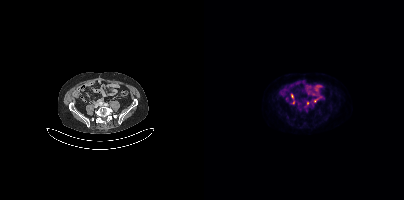
Coordinates are pixels of the whole 404×200 image, on the PET (right) panel. (showing 3 of 4 foci) Small PSMA-avid foci (2 to 4 PET voxels across) near (center x, center y): (315, 100) / (293, 102) / (307, 102).